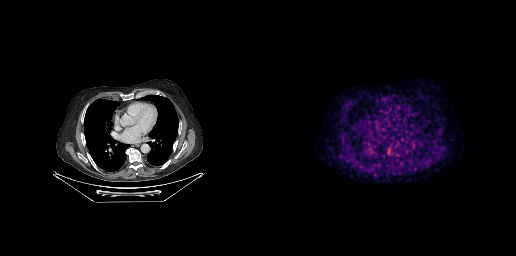
modality: PSMA PET/CT | tracer: 18F | view: axial | PET matrix: 256×256
No tumor lesions annotated on this slice.